Paired axial CT (left) and PSMA PET (right), 18F tracer. Acquired on GE Discovery 690. Slice position z = -711 mm.
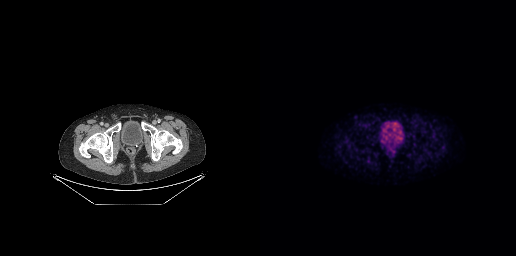
This slice has no annotated PSMA-avid lesion.